Paired axial CT (left) and PSMA PET (right), 68Ga-PSMA tracer. Acquired on GE Discovery 690. Slice position z = -860 mm.
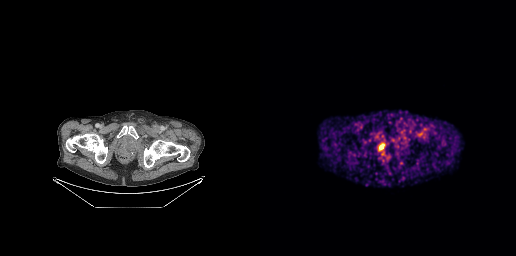
Negative for PSMA-avid disease on this slice.